Left: CT. Right: PSMA PET, same axial level, 68Ga tracer. Acquired on Siemens Biograph 64-4R TruePoint. Slice position z = -224 mm.
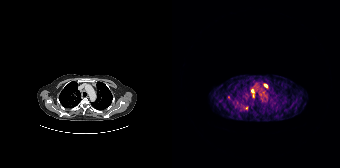
Coordinates are pixels of the whole 340×168 image, on the PET (right) panel. (showing 3 of 4 foci) PSMA-avid tumor lesion bounding box (x0,y0,x1,y1): [251,89,254,97]. Small PSMA-avid foci (2 to 4 PET voxels across) near (center x, center y): (265, 85); (246, 108).